Technique: Paired axial CT (left) and PSMA PET (right), 18F-PSMA tracer. acquired on Siemens Biograph mCT Flow 20. PET matrix 200×200, 4.1 mm in-plane voxel size.
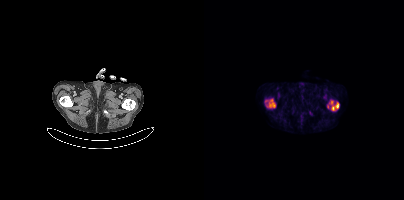
Findings: Coordinates are pixels of the whole 404×200 image, on the PET (right) panel. PSMA-avid tumor lesion bounding boxes (x0,y0,x1,y1): [329,100,339,110]; [269,99,275,107]. Small PSMA-avid focus (2 to 4 PET voxels across) near (center x, center y): (327, 106).